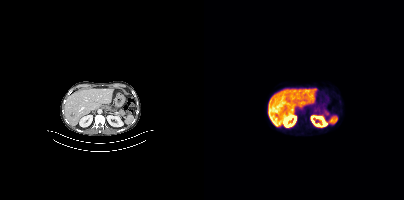
No PSMA-avid tumor lesions on this slice.